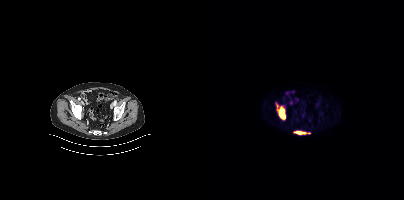
{"modality":"PSMA PET/CT","view":"axial","tracer":"[18F]PSMA-1007","image_size":[404,200],"boxes_on":"pet_panel","coord_format":"x0,y0,x1,y1","partial":true,"lesion_bboxes":[[278,106,285,119],[294,131,310,134]]}